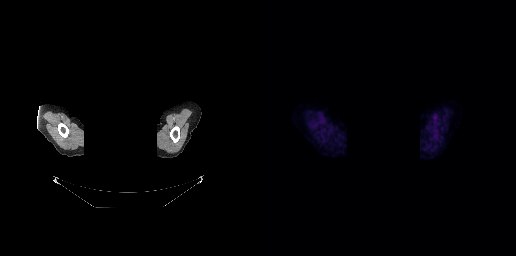
modality: PSMA PET/CT | tracer: 18F | view: axial | PET matrix: 256×256 | de-identification: head region blacked out before release
Negative for PSMA-avid disease on this slice.